Two-panel axial: CT | PSMA PET, [18F]PSMA-1007 tracer. Slice position z = -1258 mm. PET matrix 200×200, 4.1 mm in-plane voxel size.
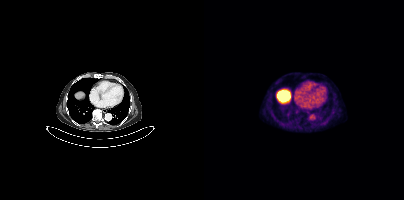
No PSMA-avid tumor lesions on this slice.